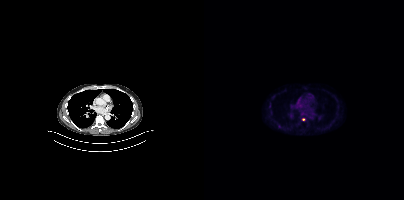
Coordinates are pixels of the whole 404×200 image, on the PET (right) panel. Small PSMA-avid focus (2 to 4 PET voxels across) near (center x, center y): (303, 119).